modality: PSMA PET/CT | tracer: [18F]PSMA-1007 | view: axial
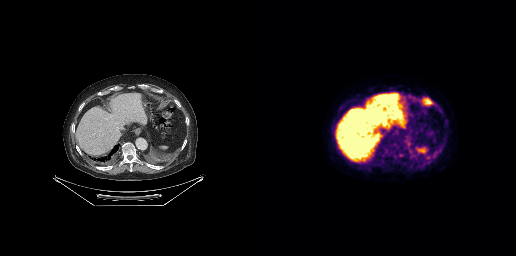
Coordinates are pixels of the whole 516×256 image, on the PET (right) panel. PSMA-avid tumor lesion bounding boxes (x0,y0,x1,y1): [421,97,433,106] [430,148,440,160] [399,153,403,157] [413,99,416,103].